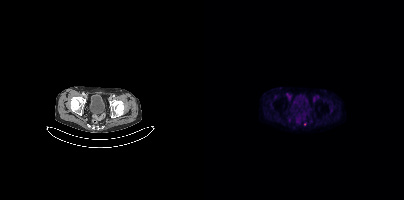
Only PSMA-avid lesion pieces thinner than 2 PET voxels on this slice (not listed).